- Left: CT. Right: PSMA PET, same axial level, 18F-PSMA tracer
- PET matrix 200×200, 4.1 mm in-plane voxel size
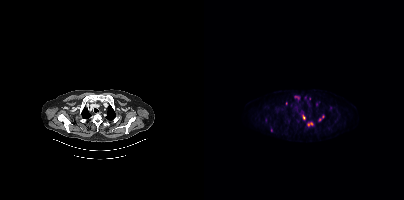
Findings: Coordinates are pixels of the whole 404×200 image, on the PET (right) panel. (showing 7 of 9 foci) PSMA-avid tumor lesion bounding boxes (x1, y1, x2, y2): x1=319 y1=116 x2=323 y2=121; x1=308 y1=123 x2=312 y2=125; x1=316 y1=102 x2=317 y2=106; x1=303 y1=114 x2=304 y2=118. Small PSMA-avid foci (2 to 4 PET voxels across) near (center x, center y): (296, 97); (331, 107); (309, 98).